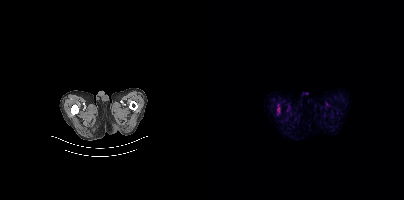
Paired axial CT (left) and PSMA PET (right), 18F-PSMA tracer. Acquired on Siemens Biograph mCT Flow 20. Slice position z = -1528 mm. PET matrix 200×200, 4.1 mm in-plane voxel size. Coordinates are pixels of the whole 404×200 image, on the PET (right) panel. PSMA-avid tumor lesion bounding box (x1, y1, x2, y2): x1=277 y1=104 x2=280 y2=114.